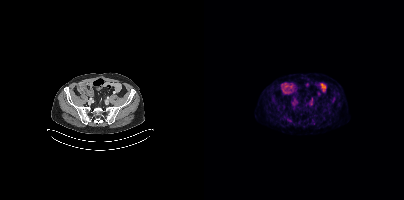
{"modality":"PSMA PET/CT","view":"axial","tracer":"18F-PSMA","image_size":[404,200],"boxes_on":"pet_panel","coord_format":"x0,y0,x1,y1","psma_avid_lesions":false}